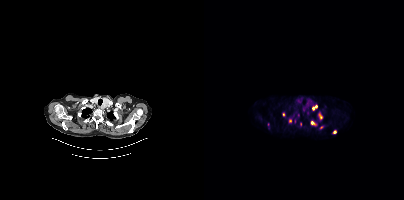
Technique: Two-panel axial: CT | PSMA PET, 68Ga-PSMA tracer. acquired on Siemens Biograph mCT Flow 20.
Findings: Coordinates are pixels of the whole 404×200 image, on the PET (right) panel. (showing 10 of 11 foci) PSMA-avid tumor lesion bounding boxes (x0,y0,x1,y1): [318,112,321,118], [311,121,316,125], [294,118,296,123], [289,119,292,123], [312,105,317,110], [300,122,301,127]. Small PSMA-avid foci (2 to 4 PET voxels across) near (center x, center y): (321, 127), (335, 132), (283, 114), (298, 115).